Technique: Paired axial CT (left) and PSMA PET (right), 18F-PSMA tracer. acquired on Siemens Biograph mCT Flow 20.
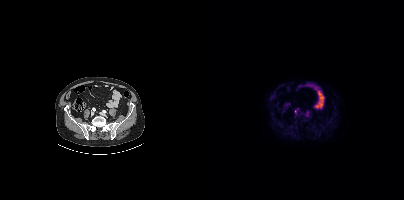
Findings: Coordinates are pixels of the whole 404×200 image, on the PET (right) panel. Small PSMA-avid focus (2 to 4 PET voxels across) near (center x, center y): (295, 111).